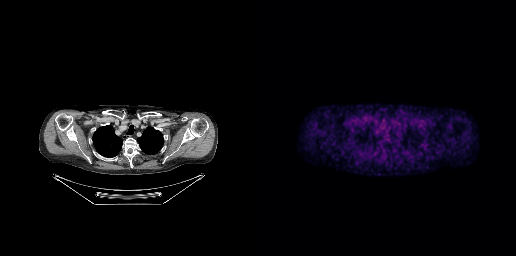
Left: CT. Right: PSMA PET, same axial level, 18F tracer. Slice 217 of 263. This slice has no annotated PSMA-avid lesion.